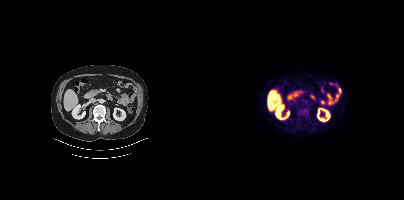
Two-panel axial: CT | PSMA PET, 18F-PSMA tracer. Acquired on Siemens Biograph mCT Flow 20. PET matrix 200×200, 4.1 mm in-plane voxel size. Coordinates are pixels of the whole 404×200 image, on the PET (right) panel. PSMA-avid tumor lesion bounding box (x0,y0,x1,y1): [296,104,308,116]. Small PSMA-avid focus (2 to 4 PET voxels across) near (center x, center y): (298, 120).